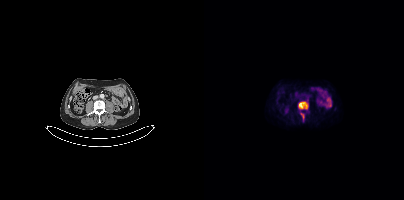
Technique: Left: CT. Right: PSMA PET, same axial level, 18F-PSMA tracer. acquired on Siemens Biograph mCT Flow 20. slice 148 of 403. PET matrix 200×200, 4.1 mm in-plane voxel size.
Findings: Coordinates are pixels of the whole 404×200 image, on the PET (right) panel. PSMA-avid tumor lesion bounding boxes (x0, y0)-(x1, y1): (298, 101)-(308, 109) / (300, 113)-(304, 119).